Technique: Left: CT. Right: PSMA PET, same axial level, 18F tracer.
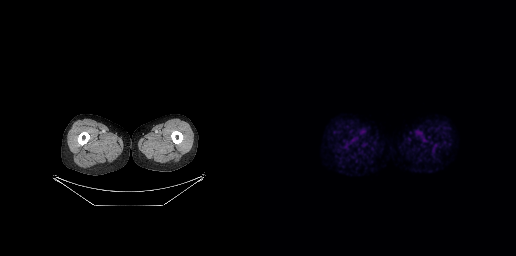
Findings: This slice has no annotated PSMA-avid lesion.